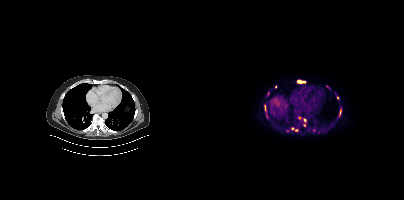
Coordinates are pixels of the whole 404×200 image, on the PET (right) panel. PSMA-avid tumor lesion bounding boxes (partial; 2 more foci not listed):
| # | x0 | y0 | x1 | y1 |
|---|---|---|---|---|
| 1 | 297 | 80 | 305 | 83 |
Small PSMA-avid foci (2 to 4 PET voxels across) near (center x, center y): (305, 119); (296, 130); (304, 125); (337, 97); (299, 117); (292, 128); (275, 86).
Left: CT. Right: PSMA PET, same axial level, 18F tracer. Acquired on Siemens Biograph mCT Flow 20. Slice 280 of 444.